Left: CT. Right: PSMA PET, same axial level, [18F]PSMA-1007 tracer. Acquired on GE Discovery 690. Slice position z = -693 mm.
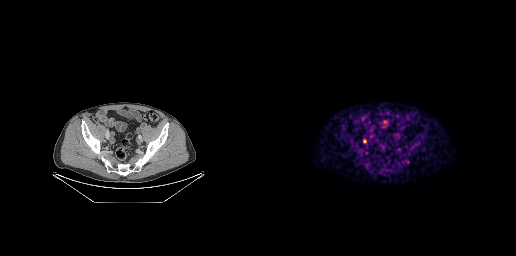
Coordinates are pixels of the whole 516×256 image, on the PET (right) panel. PSMA-avid tumor lesion bounding boxes:
| # | x0 | y0 | x1 | y1 |
|---|---|---|---|---|
| 1 | 363 | 138 | 366 | 143 |